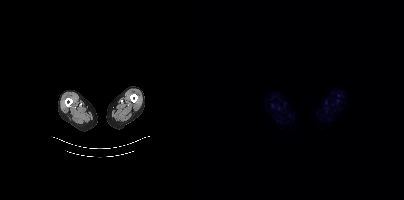
{"modality":"PSMA PET/CT","view":"axial","tracer":"[18F]PSMA-1007","image_size":[404,200],"boxes_on":"pet_panel","coord_format":"x0,y0,x1,y1","psma_avid_lesions":false}